Technique: Paired axial CT (left) and PSMA PET (right), 18F-PSMA tracer. acquired on Siemens Biograph mCT Flow 20. slice 157 of 413.
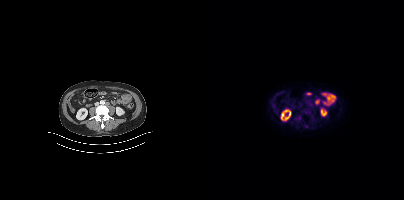
Findings: Coordinates are pixels of the whole 404×200 image, on the PET (right) panel. Small PSMA-avid focus (2 to 4 PET voxels across) near (center x, center y): (306, 126).